Technique: Left: CT. Right: PSMA PET, same axial level, [68Ga]Ga-PSMA-11 tracer. PET matrix 256×256, 2.7 mm in-plane voxel size.
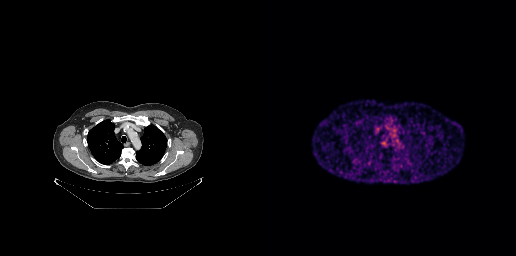
Findings: Negative for PSMA-avid disease on this slice.